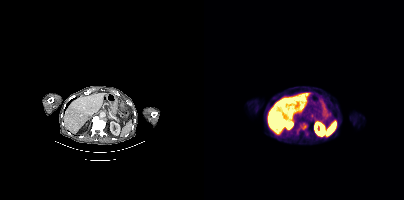
Left: CT. Right: PSMA PET, same axial level, 18F tracer. PET matrix 200×200, 4.1 mm in-plane voxel size.
Coordinates are pixels of the whole 404×200 image, on the PET (right) panel. PSMA-avid tumor lesion bounding boxes:
| # | x0 | y0 | x1 | y1 |
|---|---|---|---|---|
| 1 | 299 | 123 | 307 | 129 |
Small PSMA-avid focus (2 to 4 PET voxels across) near (center x, center y): (306, 134).